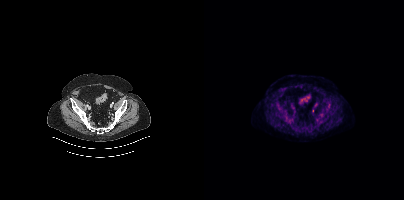
{"image_size":[404,200],"boxes_on":"pet_panel","coord_format":"x0,y0,x1,y1","psma_avid_lesions":false,"modality":"PSMA PET/CT","view":"axial","tracer":"18F"}